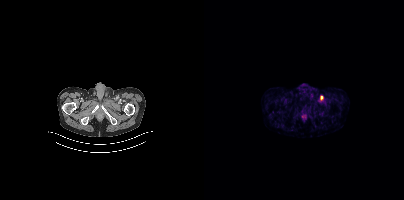
Coordinates are pixels of the whole 404×200 image, on the PET (right) panel. PSMA-avid tumor lesion bounding box (x0,y0,x1,y1): [320,96,323,100]. Left: CT. Right: PSMA PET, same axial level, 68Ga tracer. Slice 36 of 373.